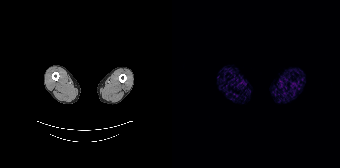
{"modality":"PSMA PET/CT","view":"axial","tracer":"68Ga-PSMA","image_size":[340,168],"boxes_on":"pet_panel","coord_format":"x0,y0,x1,y1","psma_avid_lesions":false}